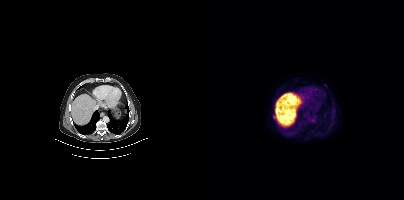
{"image_size":[404,200],"boxes_on":"pet_panel","coord_format":"x0,y0,x1,y1","lesion_bboxes":[],"small_foci_centers":[[273,117]],"modality":"PSMA PET/CT","view":"axial","tracer":"[18F]PSMA-1007"}